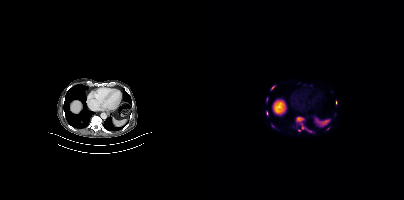
Coordinates are pixels of the whole 404×200 image, on the PET (right) panel. PSMA-avid tumor lesion bounding box (x0,y0,x1,y1): [296,117,306,129]. Small PSMA-avid foci (2 to 4 PET voxels across) near (center x, center y): (273, 126), (299, 130), (272, 87), (266, 99), (336, 102), (266, 113), (327, 128), (310, 131).